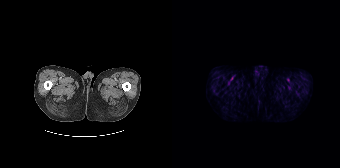
{"modality":"PSMA PET/CT","view":"axial","tracer":"[18F]PSMA-1007","image_size":[340,168],"boxes_on":"pet_panel","coord_format":"x0,y0,x1,y1","psma_avid_lesions":false}